Left: CT. Right: PSMA PET, same axial level, 18F-PSMA tracer. Acquired on Siemens Biograph mCT Flow 20. PET matrix 200×200, 4.1 mm in-plane voxel size.
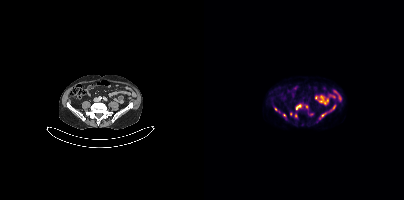
Coordinates are pixels of the whole 404×200 image, on the PET (right) panel. (showing 7 of 8 foci) PSMA-avid tumor lesion bounding boxes (x1, y1, x2, y2): x1=319 y1=104 x2=335 y2=118 | x1=296 y1=104 x2=301 y2=109. Small PSMA-avid foci (2 to 4 PET voxels across) near (center x, center y): (275, 108) | (306, 106) | (284, 115) | (295, 115) | (290, 113).